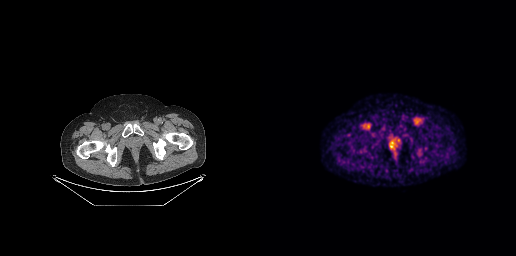
{"image_size":[516,256],"boxes_on":"pet_panel","coord_format":"x0,y0,x1,y1","lesion_bboxes":[],"small_foci_centers":[[393,145]],"modality":"PSMA PET/CT","view":"axial","tracer":"[18F]PSMA-1007"}